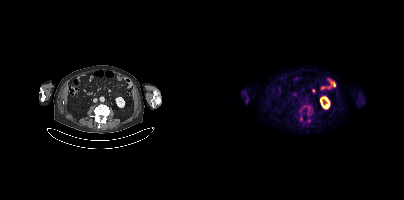
Paired axial CT (left) and PSMA PET (right), 18F tracer. Acquired on Siemens Biograph mCT Flow 20. Slice position z = -64 mm.
Coordinates are pixels of the whole 404×200 image, on the PET (right) panel. PSMA-avid tumor lesion bounding boxes (partial; 3 more foci not listed):
| # | x0 | y0 | x1 | y1 |
|---|---|---|---|---|
| 1 | 307 | 106 | 310 | 114 |
Small PSMA-avid foci (2 to 4 PET voxels across) near (center x, center y): (301, 118); (304, 105); (308, 120).